modality: PSMA PET/CT | tracer: [68Ga]Ga-PSMA-11 | view: axial | PET matrix: 168×168
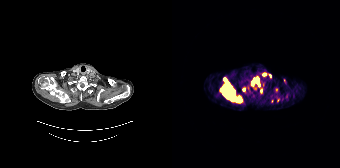
Coordinates are pixels of the whole 340×168 image, on the PET (right) panel. (showing 7 of 10 foci) PSMA-avid tumor lesion bounding boxes (x1, y1, x2, y2): x1=220 y1=87 x2=241 y2=102; x1=224 y1=78 x2=228 y2=85; x1=254 y1=76 x2=258 y2=81; x1=251 y1=81 x2=253 y2=85. Small PSMA-avid foci (2 to 4 PET voxels across) near (center x, center y): (264, 74); (258, 84); (270, 75).